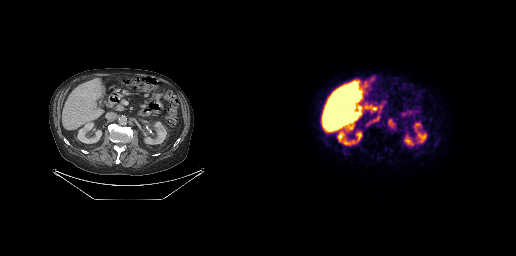
Coordinates are pixels of the whole 516×256 image, on the PET (right) panel. PSMA-avid tumor lesion bounding box (x0,y0,x1,y1): [388,119,394,127]. Paired axial CT (left) and PSMA PET (right), [18F]PSMA-1007 tracer. Acquired on GE Discovery 690. PET matrix 256×256, 2.7 mm in-plane voxel size.